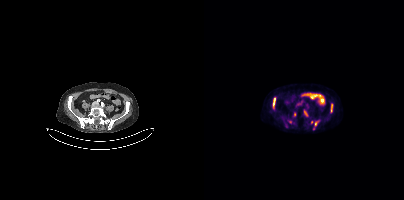
Coordinates are pixels of the whole 404×200 image, on the PET (right) panel. PSMA-avid tumor lesion bounding boxes (partial; 1 more focus not listed):
| # | x0 | y0 | x1 | y1 |
|---|---|---|---|---|
| 1 | 272 | 98 | 275 | 108 |
| 2 | 331 | 104 | 332 | 112 |
| 3 | 315 | 121 | 318 | 125 |
Small PSMA-avid focus (2 to 4 PET voxels across) near (center x, center y): (294, 114).
Two-panel axial: CT | PSMA PET, [18F]PSMA-1007 tracer. Slice position z = -806 mm. PET matrix 200×200, 4.1 mm in-plane voxel size.